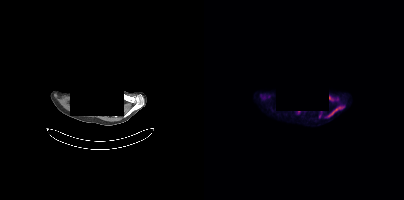
A rectangle over the head was blacked out to remove identifiable facial features. Left: CT. Right: PSMA PET, same axial level, 18F tracer. PET matrix 200×200, 4.1 mm in-plane voxel size. Coordinates are pixels of the whole 404×200 image, on the PET (right) panel. PSMA-avid tumor lesion bounding box (x0,y0,x1,y1): [330,107,341,115]. Small PSMA-avid foci (2 to 4 PET voxels across) near (center x, center y): (329, 97), (326, 116).